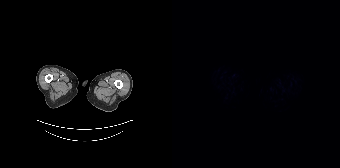
No PSMA-avid tumor lesions on this slice. Left: CT. Right: PSMA PET, same axial level, 18F-PSMA tracer. Acquired on Siemens Biograph 64-4R TruePoint. PET matrix 168×168, 4.1 mm in-plane voxel size.